Technique: Paired axial CT (left) and PSMA PET (right), 18F tracer. PET matrix 200×200, 4.1 mm in-plane voxel size.
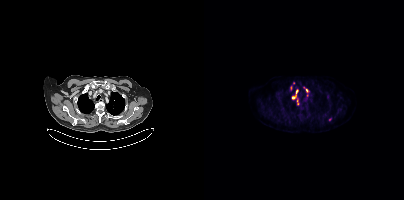
Findings: Coordinates are pixels of the whole 404×200 image, on the PET (right) panel. PSMA-avid tumor lesion bounding box (x0, y0)-(x1, y1): (297, 100)-(298, 104). Small PSMA-avid foci (2 to 4 PET voxels across) near (center x, center y): (291, 87) / (293, 97) / (293, 82) / (306, 90) / (296, 91).